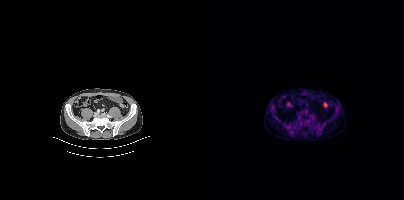
No tumor lesions annotated on this slice.